- Left: CT. Right: PSMA PET, same axial level, 68Ga tracer
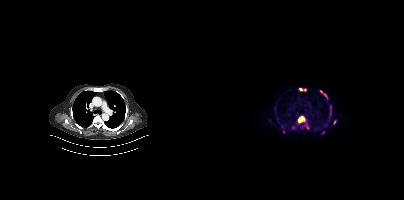
Findings: Coordinates are pixels of the whole 404×200 image, on the PET (right) panel. (showing 7 of 8 foci) PSMA-avid tumor lesion bounding boxes (x0, y0)-(x1, y1): (297, 116)-(308, 127) / (320, 90)-(326, 96) / (329, 106)-(331, 110) / (329, 114)-(331, 118). Small PSMA-avid foci (2 to 4 PET voxels across) near (center x, center y): (334, 121) / (301, 89) / (293, 127).